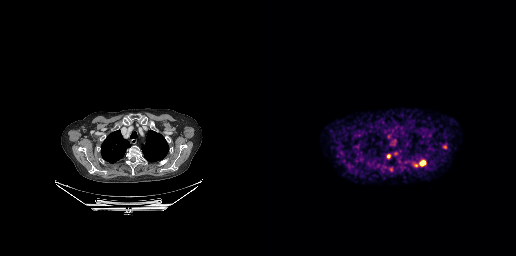
Coordinates are pixels of the whole 516×256 image, on the PET (right) panel. PSMA-avid tumor lesion bounding boxes (x0, y0)-(x1, y1): (419, 160)-(425, 165); (442, 144)-(447, 149); (387, 154)-(390, 158). Small PSMA-avid foci (2 to 4 PET voxels across) near (center x, center y): (390, 170); (395, 154); (416, 165).
modality: PSMA PET/CT | tracer: [68Ga]Ga-PSMA-11 | view: axial